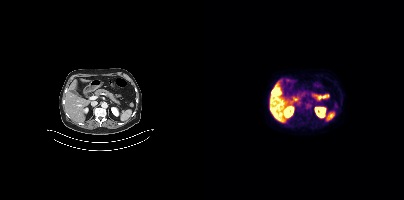
Left: CT. Right: PSMA PET, same axial level, 18F tracer. Acquired on Siemens Biograph mCT Flow 20. PET matrix 200×200, 4.1 mm in-plane voxel size. Negative for PSMA-avid disease on this slice.